- Two-panel axial: CT | PSMA PET, [68Ga]Ga-PSMA-11 tracer
- slice position z = -1190 mm
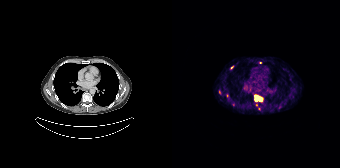
Findings: Coordinates are pixels of the whole 340×168 image, on the PET (right) panel. (showing 5 of 8 foci) PSMA-avid tumor lesion bounding box (x1, y1, x2, y2): x1=254 y1=94 x2=263 y2=101. Small PSMA-avid foci (2 to 4 PET voxels across) near (center x, center y): (219, 92) / (227, 95) / (260, 62) / (232, 67).